Paired axial CT (left) and PSMA PET (right), 68Ga-PSMA tracer.
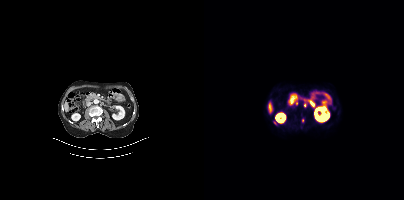
Coordinates are pixels of the whole 404×200 image, on the PET (right) panel. Small PSMA-avid foci (2 to 4 PET voxels across) near (center x, center y): (302, 120) | (275, 123) | (304, 105).